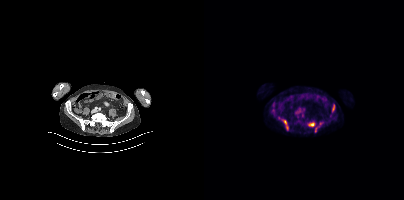
Coordinates are pixels of the whole 404×200 image, on the PET (right) panel. (showing 2 of 3 foci) PSMA-avid tumor lesion bounding boxes (x0,y0,x1,y1): [281,119,288,130]; [308,123,313,126]. Left: CT. Right: PSMA PET, same axial level, [18F]PSMA-1007 tracer. PET matrix 200×200, 4.1 mm in-plane voxel size.